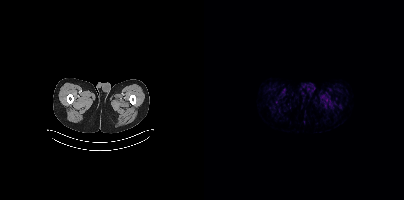
- Left: CT. Right: PSMA PET, same axial level, 68Ga-PSMA tracer
- slice 14 of 389
- PET matrix 200×200, 4.1 mm in-plane voxel size
Findings: No PSMA-avid tumor lesions on this slice.